- Paired axial CT (left) and PSMA PET (right), 18F tracer
- slice 272 of 401
- PET matrix 200×200, 4.1 mm in-plane voxel size
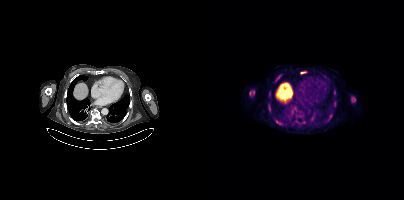
Findings: Coordinates are pixels of the whole 404×200 image, on the PET (right) panel. PSMA-avid tumor lesion bounding boxes (x1, y1, x2, y2): x1=249 y1=90 x2=254 y2=96 / x1=351 y1=96 x2=355 y2=102 / x1=275 y1=120 x2=280 y2=124 / x1=268 y1=104 x2=270 y2=109 / x1=276 y1=74 x2=281 y2=79 / x1=327 y1=116 x2=330 y2=121 / x1=300 y1=71 x2=306 y2=73. Small PSMA-avid focus (2 to 4 PET voxels across) near (center x, center y): (334, 94).